modality: PSMA PET/CT | tracer: [68Ga]Ga-PSMA-11 | view: axial | PET matrix: 168×168
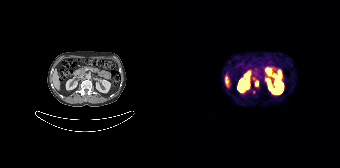
Coordinates are pixels of the whole 340×168 image, on the PET (right) panel. Small PSMA-avid foci (2 to 4 PET voxels across) near (center x, center y): (256, 83) / (253, 92).